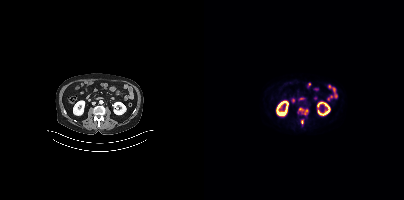
Coordinates are pixels of the whole 404×200 image, on the PET (right) panel. PSMA-avid tumor lesion bounding boxes:
| # | x0 | y0 | x1 | y1 |
|---|---|---|---|---|
| 1 | 298 | 107 | 308 | 115 |
Small PSMA-avid focus (2 to 4 PET voxels across) near (center x, center y): (302, 121).
Left: CT. Right: PSMA PET, same axial level, 18F-PSMA tracer. Acquired on Siemens Biograph mCT Flow 20. PET matrix 200×200, 4.1 mm in-plane voxel size.